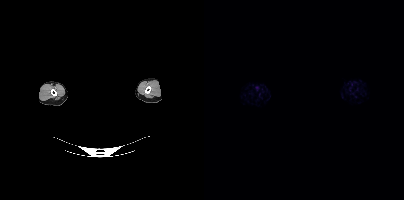
No PSMA-avid tumor lesions on this slice.
modality: PSMA PET/CT | tracer: [18F]PSMA-1007 | view: axial | PET matrix: 200×200 | deidentification: facial region redacted